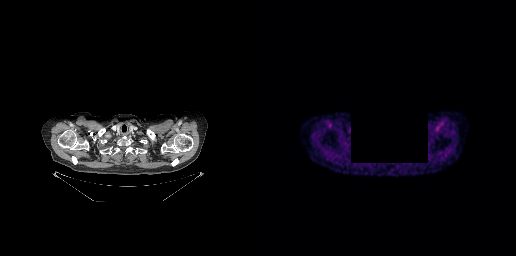
A block of pixels was blacked out before release to protect privacy. Paired axial CT (left) and PSMA PET (right), [18F]PSMA-1007 tracer. Slice 228 of 263. PET matrix 256×256, 2.7 mm in-plane voxel size. This slice has no annotated PSMA-avid lesion.